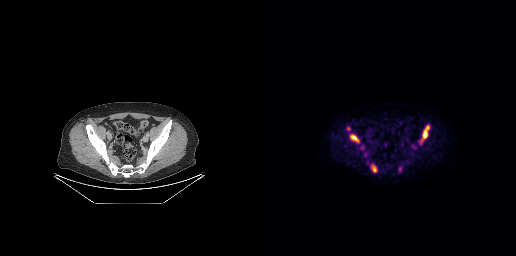
Findings: Coordinates are pixels of the whole 516×256 image, on the PET (right) panel. (showing 5 of 6 foci) PSMA-avid tumor lesion bounding boxes (x1, y1, x2, y2): x1=420 y1=125 x2=429 y2=143; x1=349 y1=133 x2=359 y2=143; x1=371 y1=165 x2=376 y2=172. Small PSMA-avid foci (2 to 4 PET voxels across) near (center x, center y): (348, 128); (362, 147).
- Paired axial CT (left) and PSMA PET (right), [18F]PSMA-1007 tracer
- slice position z = -688 mm
- PET matrix 256×256, 2.7 mm in-plane voxel size